Technique: Left: CT. Right: PSMA PET, same axial level, 68Ga-PSMA tracer. acquired on Siemens Biograph mCT Flow 20. PET matrix 200×200, 4.1 mm in-plane voxel size.
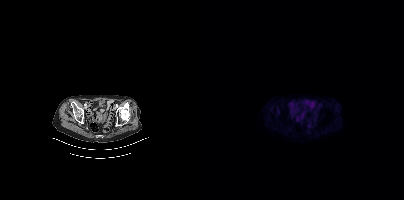
Findings: This slice has no annotated PSMA-avid lesion.